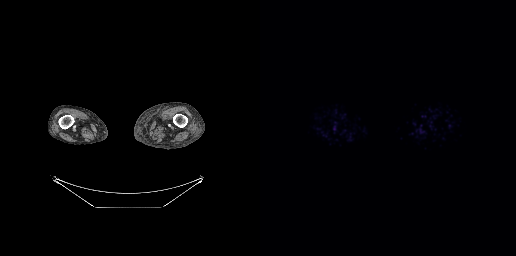
No PSMA-avid tumor lesions on this slice. Paired axial CT (left) and PSMA PET (right), 18F tracer. Acquired on GE Discovery 690. PET matrix 256×256, 2.7 mm in-plane voxel size.